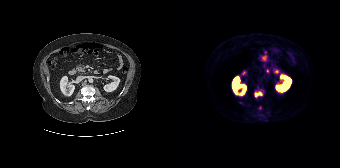
Coordinates are pixels of the whole 340×168 image, on the PET (right) panel. PSMA-avid tumor lesion bounding boxes:
| # | x0 | y0 | x1 | y1 |
|---|---|---|---|---|
| 1 | 255 | 92 | 262 | 96 |
Small PSMA-avid focus (2 to 4 PET voxels across) near (center x, center y): (240, 102).
Two-panel axial: CT | PSMA PET, [68Ga]Ga-PSMA-11 tracer. Slice position z = -1228 mm. PET matrix 168×168, 4.1 mm in-plane voxel size.